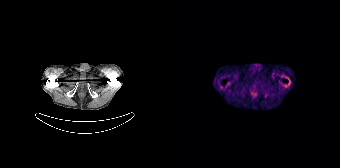
- Two-panel axial: CT | PSMA PET, 68Ga-PSMA tracer
- slice 27 of 165
- PET matrix 168×168, 4.1 mm in-plane voxel size
Findings: Only PSMA-avid lesion pieces thinner than 2 PET voxels on this slice (not listed).